modality: PSMA PET/CT | tracer: [18F]PSMA-1007 | view: axial | PET matrix: 200×200
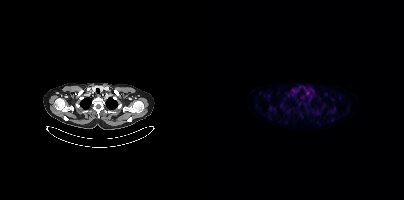
Coordinates are pixels of the whole 404×200 image, on the PET (right) panel. (showing 1 of 3 foci) Small PSMA-avid focus (2 to 4 PET voxels across) near (center x, center y): (293, 90).